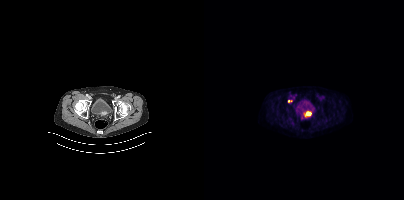
{"modality":"PSMA PET/CT","view":"axial","tracer":"18F","image_size":[404,200],"boxes_on":"pet_panel","coord_format":"x0,y0,x1,y1","lesion_bboxes":[[304,112,310,117]],"small_foci_centers":[[289,101]]}